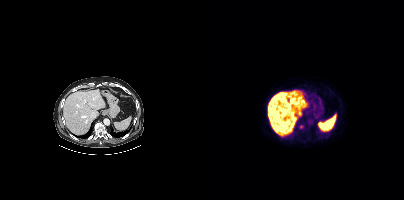
Findings: Only PSMA-avid lesion pieces thinner than 2 PET voxels on this slice (not listed).
- Left: CT. Right: PSMA PET, same axial level, 18F-PSMA tracer
- slice 252 of 435